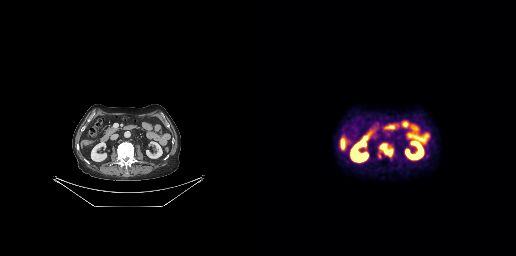
{"modality":"PSMA PET/CT","view":"axial","tracer":"[18F]PSMA-1007","image_size":[516,256],"boxes_on":"pet_panel","coord_format":"x0,y0,x1,y1","lesion_bboxes":[[379,143,393,157]]}